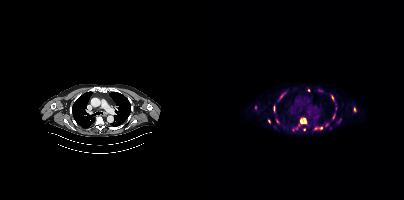
{"modality":"PSMA PET/CT","view":"axial","tracer":"18F","image_size":[404,200],"boxes_on":"pet_panel","coord_format":"x0,y0,x1,y1","partial":true,"lesion_bboxes":[[300,118,306,123],[315,126,322,129],[279,93,285,99],[331,95,333,100],[354,107,356,111]],"small_foci_centers":[[333,116],[315,106],[277,121],[269,121],[326,125],[304,129]]}